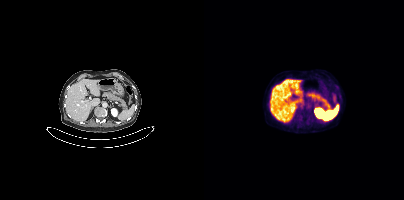
No PSMA-avid tumor lesions on this slice.